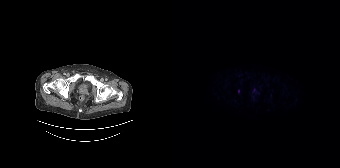
- Paired axial CT (left) and PSMA PET (right), [18F]PSMA-1007 tracer
- acquired on Siemens Biograph 64-4R TruePoint
- slice position z = -1494 mm
Findings: Coordinates are pixels of the whole 340×168 image, on the PET (right) panel. Small PSMA-avid focus (2 to 4 PET voxels across) near (center x, center y): (238, 91).